modality: PSMA PET/CT | tracer: 18F | view: axial
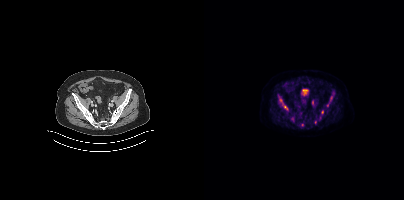
Coordinates are pixels of the whole 404×200 image, on the PET (right) panel. (showing 6 of 8 foci) PSMA-avid tumor lesion bounding boxes (x0, y0)-(x1, y1): (280, 99)-(287, 109) / (330, 96)-(332, 100) / (312, 100)-(313, 104). Small PSMA-avid foci (2 to 4 PET voxels across) near (center x, center y): (322, 112) / (292, 118) / (333, 93).